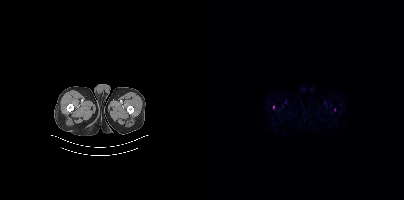
Findings: Coordinates are pixels of the whole 404×200 image, on the PET (right) panel. Small PSMA-avid focus (2 to 4 PET voxels across) near (center x, center y): (273, 107).
Technique: Left: CT. Right: PSMA PET, same axial level, 18F tracer. acquired on Siemens Biograph mCT Flow 20. PET matrix 200×200, 4.1 mm in-plane voxel size.